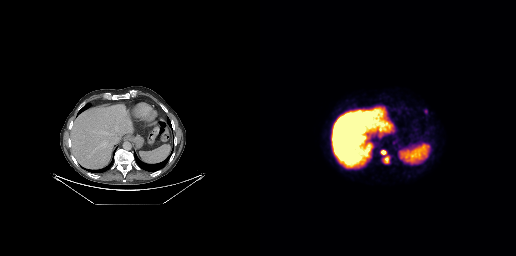
Coordinates are pixels of the whole 516×256 image, on the PET (right) panel. PSMA-avid tumor lesion bounding boxes (x0, y0)-(x1, y1): (382, 156)-(389, 163) | (380, 150)-(386, 155). Small PSMA-avid focus (2 to 4 PET voxels across) near (center x, center y): (425, 111).